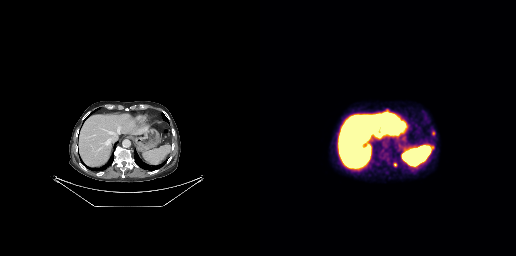
Coordinates are pixels of the whole 516×256 image, on the PET (right) panel. PSMA-avid tumor lesion bounding boxes:
| # | x0 | y0 | x1 | y1 |
|---|---|---|---|---|
| 1 | 383 | 153 | 388 | 159 |
| 2 | 384 | 109 | 390 | 113 |
| 3 | 393 | 162 | 397 | 167 |
| 4 | 432 | 131 | 435 | 135 |
Left: CT. Right: PSMA PET, same axial level, 18F-PSMA tracer. PET matrix 256×256, 2.7 mm in-plane voxel size.